Technique: Left: CT. Right: PSMA PET, same axial level, 68Ga tracer.
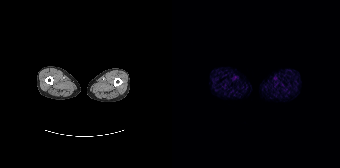
Findings: This slice has no annotated PSMA-avid lesion.